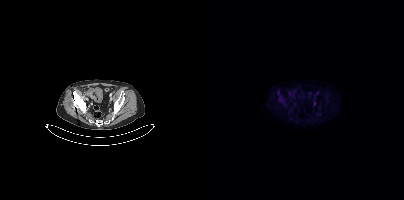
Coordinates are pixels of the whole 404×200 image, on the PET (right) panel. PSMA-avid tumor lesion bounding box (x0, y0)-(x1, y1): (314, 101)-(315, 105). Two-panel axial: CT | PSMA PET, [18F]PSMA-1007 tracer. Slice 106 of 421.